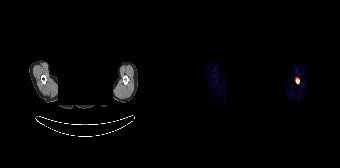
redaction: facial region redacted | modality: PSMA PET/CT | tracer: 18F-PSMA | view: axial | PET matrix: 168×168
Coordinates are pixels of the whole 340×168 image, on the PET (right) panel. PSMA-avid tumor lesion bounding box (x0, y0)-(x1, y1): (295, 78)-(299, 83).